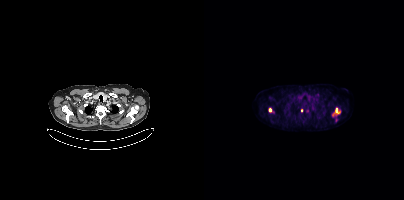
Coordinates are pixels of the whole 404×200 image, on the PET (right) panel. (showing 3 of 4 foci) PSMA-avid tumor lesion bounding boxes (x1, y1, x2, y2): x1=332 y1=108 x2=339 y2=116 / x1=268 y1=108 x2=271 y2=112. Small PSMA-avid focus (2 to 4 PET voxels across) near (center x, center y): (302, 110).